- Two-panel axial: CT | PSMA PET, [18F]PSMA-1007 tracer
- PET matrix 200×200, 4.1 mm in-plane voxel size
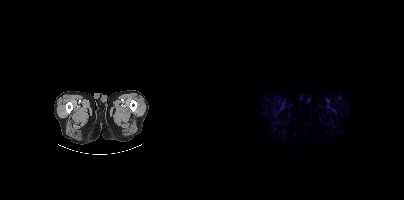
Findings: No tumor lesions annotated on this slice.